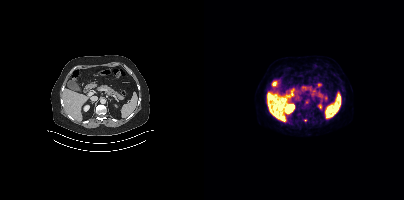
modality: PSMA PET/CT | tracer: 18F-PSMA | view: axial
Coordinates are pixels of the whole 404×200 image, on the PET (right) panel. Small PSMA-avid focus (2 to 4 PET voxels across) near (center x, center y): (305, 120).